Technique: Paired axial CT (left) and PSMA PET (right), 18F-PSMA tracer. acquired on Siemens Biograph mCT Flow 20.
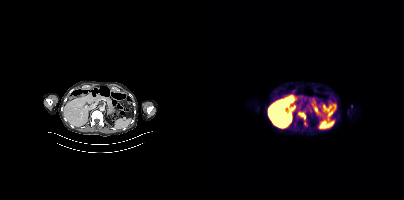
Findings: Coordinates are pixels of the whole 404×200 image, on the PET (right) panel. PSMA-avid tumor lesion bounding box (x1, y1, x2, y2): x1=298 y1=111 x2=306 y2=120. Small PSMA-avid focus (2 to 4 PET voxels across) near (center x, center y): (304, 123).